Head region blanked for anonymization (face removed).
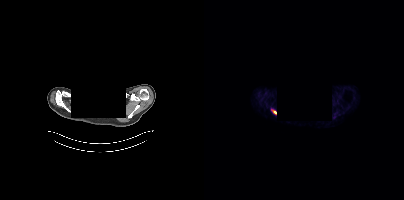
Coordinates are pixels of the whole 404×200 image, on the PET (right) panel. Small PSMA-avid focus (2 to 4 PET voxels across) near (center x, center y): (275, 112).